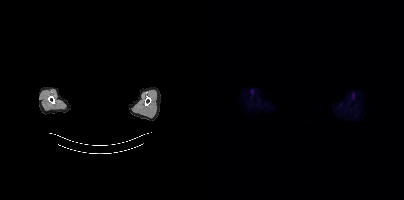
Left: CT. Right: PSMA PET, same axial level, 18F tracer. PET matrix 200×200, 4.1 mm in-plane voxel size. Any black rectangle over the head is a privacy mask, not anatomy. No tumor lesions annotated on this slice.